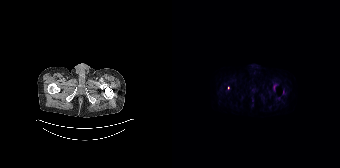
Coordinates are pixels of the whole 340×168 image, on the PET (right) panel. (showing 2 of 3 foci) PSMA-avid tumor lesion bounding box (x1, y1, x2, y2): x1=273 y1=84 x2=276 y2=89. Small PSMA-avid focus (2 to 4 PET voxels across) near (center x, center y): (228, 88).